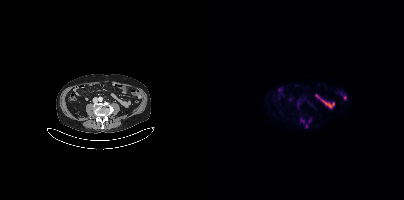
Technique: Two-panel axial: CT | PSMA PET, 18F tracer.
Findings: Only PSMA-avid lesion pieces thinner than 2 PET voxels on this slice (not listed).